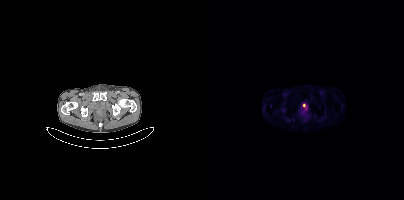
Coordinates are pixels of the whole 404×200 image, on the PET (right) panel. (showing 1 of 2 foci) Small PSMA-avid focus (2 to 4 PET voxels across) near (center x, center y): (270, 105).